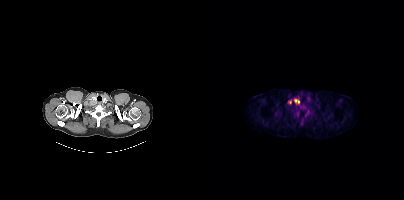
Coordinates are pixels of the whole 404×200 image, on the PET (right) panel. PSMA-avid tumor lesion bounding boxes:
| # | x0 | y0 | x1 | y1 |
|---|---|---|---|---|
| 1 | 294 | 99 | 299 | 103 |
Small PSMA-avid focus (2 to 4 PET voxels across) near (center x, center y): (289, 101).
Two-panel axial: CT | PSMA PET, [18F]PSMA-1007 tracer. PET matrix 200×200, 4.1 mm in-plane voxel size.